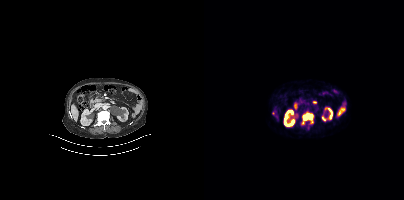
Technique: Left: CT. Right: PSMA PET, same axial level, [68Ga]Ga-PSMA-11 tracer. acquired on Siemens Biograph mCT Flow 20. PET matrix 200×200, 4.1 mm in-plane voxel size.
Findings: Coordinates are pixels of the whole 404×200 image, on the PET (right) panel. PSMA-avid tumor lesion bounding box (x1, y1, x2, y2): x1=301 y1=113 x2=313 y2=124. Small PSMA-avid foci (2 to 4 PET voxels across) near (center x, center y): (273, 112) / (311, 122).